modality: PSMA PET/CT | tracer: [18F]PSMA-1007 | view: axial
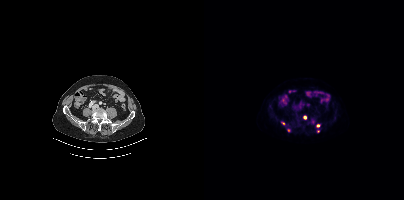
Coordinates are pixels of the whole 404×200 image, on the PET (right) panel. (showing 3 of 4 foci) Small PSMA-avid foci (2 to 4 PET voxels across) near (center x, center y): (318, 125) / (305, 117) / (318, 131).